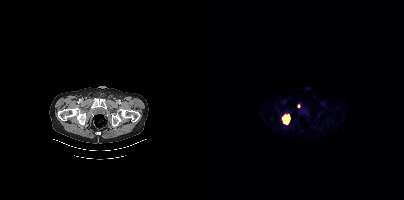
Paired axial CT (left) and PSMA PET (right), [18F]PSMA-1007 tracer. PET matrix 200×200, 4.1 mm in-plane voxel size.
Coordinates are pixels of the whole 404×200 image, on the PET (right) panel. PSMA-avid tumor lesion bounding boxes:
| # | x0 | y0 | x1 | y1 |
|---|---|---|---|---|
| 1 | 283 | 114 | 289 | 122 |
Small PSMA-avid foci (2 to 4 PET voxels across) near (center x, center y): (298, 105); (287, 123).